- Two-panel axial: CT | PSMA PET, 18F-PSMA tracer
- slice position z = -1158 mm
- PET matrix 200×200, 4.1 mm in-plane voxel size
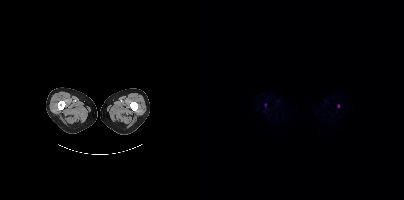
Findings: Coordinates are pixels of the whole 404×200 image, on the PET (right) panel. Small PSMA-avid foci (2 to 4 PET voxels across) near (center x, center y): (265, 104); (338, 105).